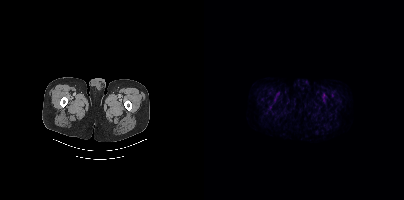
No tumor lesions annotated on this slice.